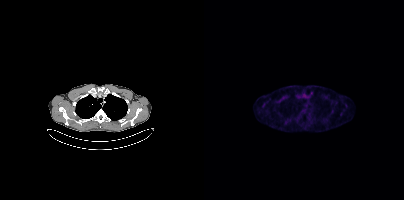
{"modality":"PSMA PET/CT","view":"axial","tracer":"18F","image_size":[404,200],"boxes_on":"pet_panel","coord_format":"x0,y0,x1,y1","lesion_bboxes":[],"small_foci_centers":[[332,110]]}